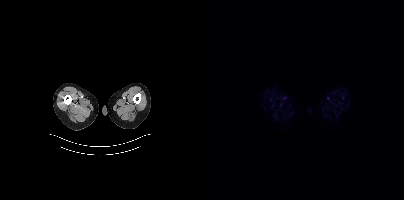
No PSMA-avid tumor lesions on this slice.
modality: PSMA PET/CT | tracer: 18F | view: axial | PET matrix: 200×200